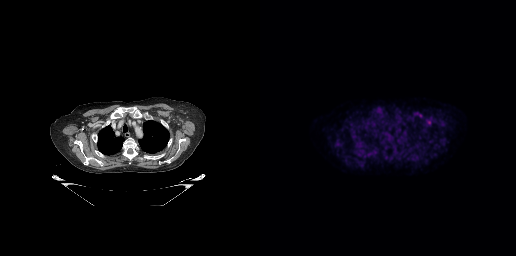
Coordinates are pixels of the whole 516×256 image, on the PET (right) panel. (showing 1 of 2 foci) Small PSMA-avid focus (2 to 4 PET voxels across) near (center x, center y): (419, 114).
modality: PSMA PET/CT | tracer: 18F-PSMA | view: axial | PET matrix: 256×256